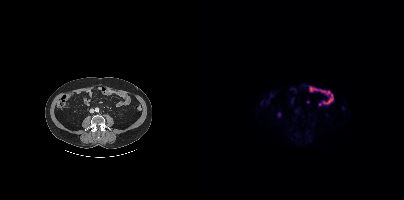
{"modality":"PSMA PET/CT","view":"axial","tracer":"18F-PSMA","image_size":[404,200],"boxes_on":"pet_panel","coord_format":"x0,y0,x1,y1","psma_avid_lesions":false}